- Left: CT. Right: PSMA PET, same axial level, 18F-PSMA tracer
- PET matrix 200×200, 4.1 mm in-plane voxel size
- facial anatomy redacted by setting a rectangular region of the head to black
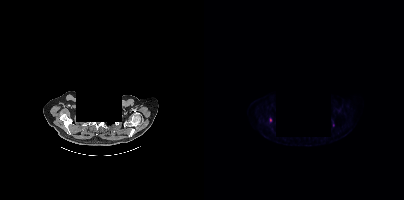
Findings: Coordinates are pixels of the whole 404×200 image, on the PET (right) panel. Small PSMA-avid focus (2 to 4 PET voxels across) near (center x, center y): (270, 120).